Two-panel axial: CT | PSMA PET, 18F-PSMA tracer. Acquired on Siemens Biograph mCT Flow 20. PET matrix 200×200, 4.1 mm in-plane voxel size.
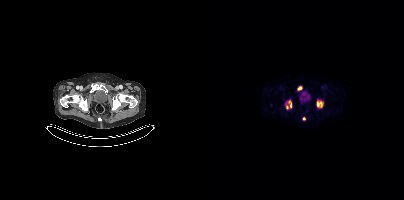
Coordinates are pixels of the whole 404×200 image, on the PET (right) panel. PSMA-avid tumor lesion bounding boxes (x0,y0,x1,y1): [317,101,323,107] [289,101,291,107]. Small PSMA-avid foci (2 to 4 PET voxels across) near (center x, center y): (299, 87) (287, 107) (303, 118).